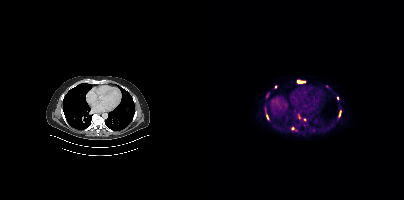
Coordinates are pixels of the whole 404×200 image, on the PET (right) panel. PSMA-avid tumor lesion bounding boxes (x0,y0,x1,y1): [297,80,305,83] [339,111,341,116] [266,115,268,119]. Small PSMA-avid foci (2 to 4 PET voxels across) near (center x, center y): (292, 128) (337, 98) (275, 86) (299, 117) (304, 119).